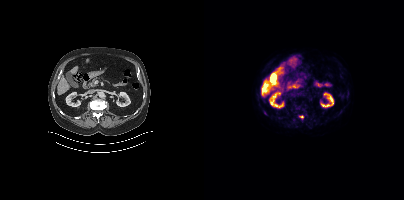
{"image_size":[404,200],"boxes_on":"pet_panel","coord_format":"x0,y0,x1,y1","lesion_bboxes":[[299,115,303,118]],"modality":"PSMA PET/CT","view":"axial","tracer":"18F-PSMA"}